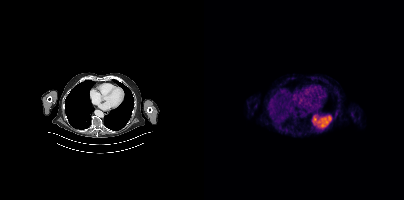
No PSMA-avid tumor lesions on this slice. Paired axial CT (left) and PSMA PET (right), 18F tracer. Acquired on Siemens Biograph mCT Flow 20. Slice position z = -604 mm. PET matrix 200×200, 4.1 mm in-plane voxel size.